modality: PSMA PET/CT | tracer: [18F]PSMA-1007 | view: axial | PET matrix: 200×200
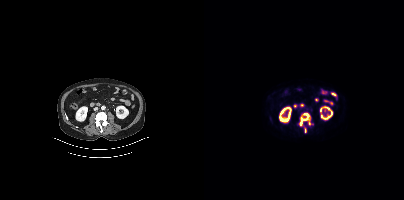
Coordinates are pixels of the whole 404×200 image, on the PET (right) panel. PSMA-avid tumor lesion bounding boxes (x0, y0)-(x1, y1): (299, 113)-(310, 125) | (305, 128)-(306, 132).